Left: CT. Right: PSMA PET, same axial level, 18F tracer. Slice position z = -946 mm. PET matrix 200×200, 4.1 mm in-plane voxel size.
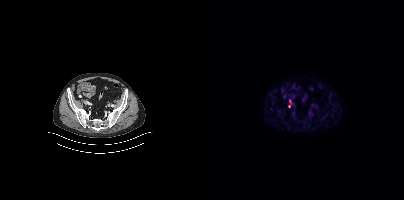
Only PSMA-avid lesion pieces thinner than 2 PET voxels on this slice (not listed).